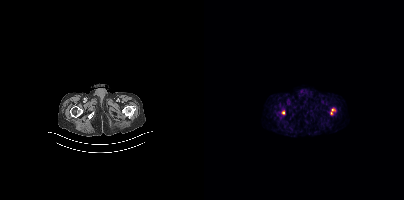
- Two-panel axial: CT | PSMA PET, 18F-PSMA tracer
- acquired on Siemens Biograph mCT Flow 20
Findings: Coordinates are pixels of the whole 404×200 image, on the PET (right) panel. PSMA-avid tumor lesion bounding boxes (x0, y0)-(x1, y1): (330, 108)-(335, 115); (281, 110)-(285, 114).